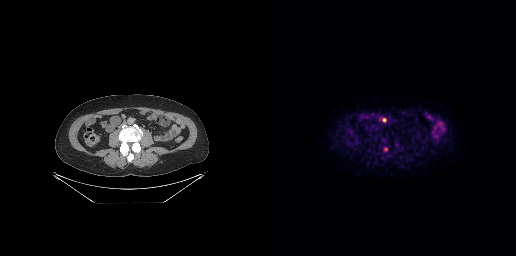
Findings: Coordinates are pixels of the whole 516×256 image, on the PET (right) panel. PSMA-avid tumor lesion bounding box (x0, y0)-(x1, y1): (382, 118)-(386, 122). Small PSMA-avid focus (2 to 4 PET voxels across) near (center x, center y): (385, 149).
Technique: Left: CT. Right: PSMA PET, same axial level, 18F tracer. acquired on GE Discovery 690.